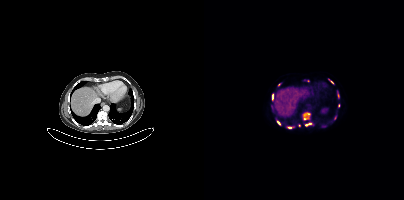
Coordinates are pixels of the whole 404×200 image, on the PET (right) panel. (showing 10 of 13 foci) PSMA-avid tumor lesion bounding boxes (x0, y0)-(x1, y1): (303, 112)-(309, 120) / (305, 122)-(312, 125) / (272, 94)-(273, 99) / (337, 91)-(338, 96). Small PSMA-avid foci (2 to 4 PET voxels across) near (center x, center y): (278, 122) / (289, 127) / (338, 105) / (308, 80) / (328, 79) / (332, 82).
modality: PSMA PET/CT | tracer: [18F]PSMA-1007 | view: axial